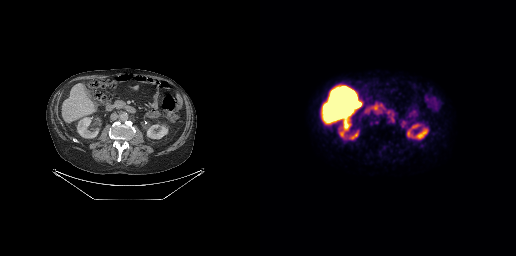
- Left: CT. Right: PSMA PET, same axial level, 18F tracer
- acquired on GE Discovery 690
- slice 137 of 299
- PET matrix 256×256, 2.7 mm in-plane voxel size
Findings: Coordinates are pixels of the whole 516×256 image, on the PET (right) panel. (showing 1 of 2 foci) Small PSMA-avid focus (2 to 4 PET voxels across) near (center x, center y): (392, 119).